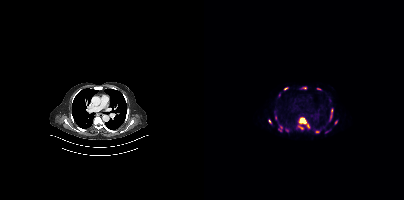
Coordinates are pixels of the whole 404×200 image, on the PET (right) panel. (showing 12 of 14 foci) PSMA-avid tumor lesion bounding boxes (x0, y0)-(x1, y1): (298, 118)-(309, 129) | (285, 128)-(289, 132) | (331, 109)-(332, 117). Small PSMA-avid foci (2 to 4 PET voxels across) near (center x, center y): (270, 121) | (336, 122) | (317, 131) | (303, 87) | (281, 127) | (286, 88) | (318, 88) | (279, 129) | (275, 118).
modality: PSMA PET/CT | tracer: [68Ga]Ga-PSMA-11 | view: axial | PET matrix: 200×200